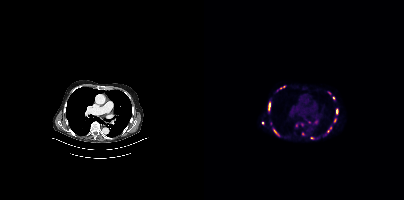
Technique: Paired axial CT (left) and PSMA PET (right), 68Ga tracer. slice position z = -1108 mm.
Findings: Coordinates are pixels of the whole 404×200 image, on the PET (right) panel. (showing 7 of 10 foci) PSMA-avid tumor lesion bounding boxes (x1, y1, x2, y2): x1=269 y1=103 x2=270 y2=110; x1=327 y1=127 x2=331 y2=132; x1=336 y1=109 x2=337 y2=113. Small PSMA-avid foci (2 to 4 PET voxels across) near (center x, center y): (312, 137); (262, 122); (333, 97); (274, 130).